Left: CT. Right: PSMA PET, same axial level, 18F tracer. Acquired on Siemens Biograph mCT Flow 20. Slice position z = -472 mm.
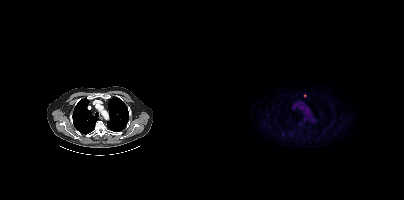
Coordinates are pixels of the whole 404×200 image, on the PET (right) panel. Small PSMA-avid focus (2 to 4 PET voxels across) near (center x, center y): (304, 95).